- Left: CT. Right: PSMA PET, same axial level, 18F-PSMA tracer
- slice position z = -1290 mm
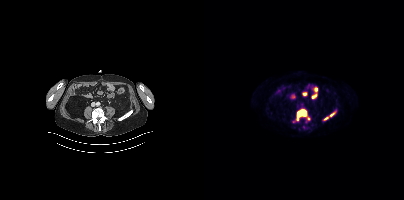
Findings: Coordinates are pixels of the whole 404×200 image, on the PET (right) panel. PSMA-avid tumor lesion bounding boxes (x1, y1, x2, y2): x1=296 y1=110 x2=307 y2=120; x1=325 y1=112 x2=334 y2=119. Small PSMA-avid focus (2 to 4 PET voxels across) near (center x, center y): (308, 118).